Two-panel axial: CT | PSMA PET, [18F]PSMA-1007 tracer. Slice position z = -706 mm.
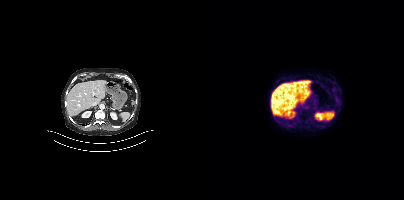
No PSMA-avid tumor lesions on this slice.